- Two-panel axial: CT | PSMA PET, 18F-PSMA tracer
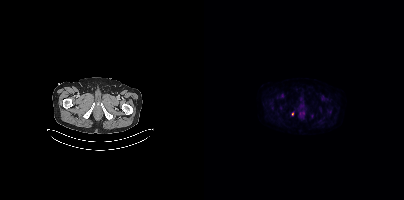
Findings: Coordinates are pixels of the whole 404×200 image, on the PET (right) panel. Small PSMA-avid focus (2 to 4 PET voxels across) near (center x, center y): (292, 113).